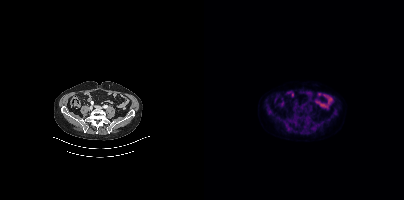
{"modality":"PSMA PET/CT","view":"axial","tracer":"[18F]PSMA-1007","image_size":[404,200],"boxes_on":"pet_panel","coord_format":"x0,y0,x1,y1","psma_avid_lesions":false}